- Left: CT. Right: PSMA PET, same axial level, 18F-PSMA tracer
- PET matrix 200×200, 4.1 mm in-plane voxel size
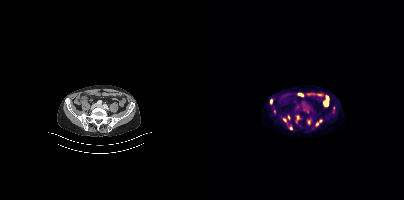
Findings: Coordinates are pixels of the whole 404×200 image, on the PET (right) panel. (showing 9 of 10 foci) PSMA-avid tumor lesion bounding boxes (x0,y0,x1,y1): [270,99,272,103] [288,115,290,119]. Small PSMA-avid foci (2 to 4 PET voxels across) near (center x, center y): (298, 117) (317, 124) (284, 120) (320, 121) (308, 122) (290, 128) (333, 107).